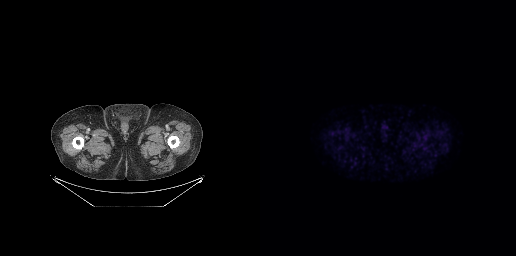
{"modality":"PSMA PET/CT","view":"axial","tracer":"[18F]PSMA-1007","image_size":[516,256],"boxes_on":"pet_panel","coord_format":"x0,y0,x1,y1","psma_avid_lesions":false}